- Paired axial CT (left) and PSMA PET (right), 18F-PSMA tracer
- slice 286 of 452
- PET matrix 200×200, 4.1 mm in-plane voxel size
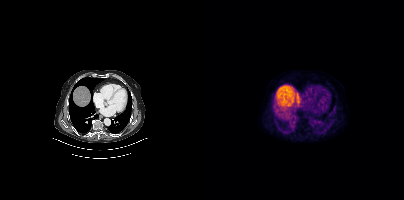
Findings: Negative for PSMA-avid disease on this slice.